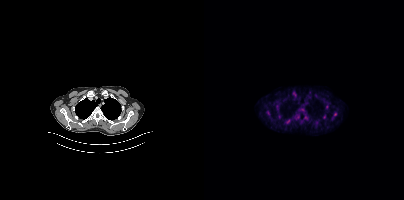
Coordinates are pixels of the whole 404×200 image, on the PET (right) panel. PSMA-avid tumor lesion bounding box (x1, y1, x2, y2): x1=332 y1=112 x2=337 y2=119. Small PSMA-avid foci (2 to 4 PET voxels across) near (center x, center y): (324, 116); (327, 106); (268, 112); (316, 122); (279, 116).